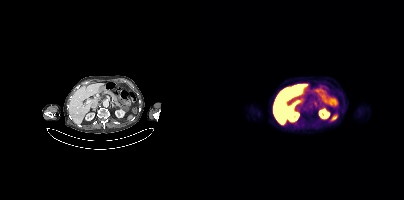
{"modality":"PSMA PET/CT","view":"axial","tracer":"[18F]PSMA-1007","image_size":[404,200],"boxes_on":"pet_panel","coord_format":"x0,y0,x1,y1","psma_avid_lesions":false}